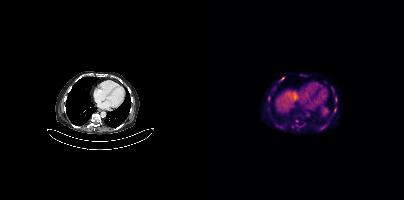
Technique: Two-panel axial: CT | PSMA PET, 18F-PSMA tracer. PET matrix 200×200, 4.1 mm in-plane voxel size.
Findings: Coordinates are pixels of the whole 404×200 image, on the PET (right) panel. (showing 6 of 8 foci) PSMA-avid tumor lesion bounding box (x0, y0)-(x1, y1): (335, 97)-(336, 101). Small PSMA-avid foci (2 to 4 PET voxels across) near (center x, center y): (282, 78) / (335, 109) / (332, 89) / (277, 125) / (301, 74).